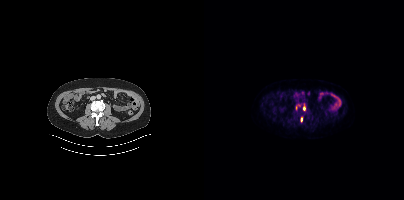
Two-panel axial: CT | PSMA PET, 18F-PSMA tracer. Acquired on Siemens Biograph mCT Flow 20. Coordinates are pixels of the whole 404×200 image, on the PET (right) panel. Small PSMA-avid foci (2 to 4 PET voxels across) near (center x, center y): (304, 108) / (301, 119).